Paired axial CT (left) and PSMA PET (right), 18F-PSMA tracer. Slice position z = -1658 mm.
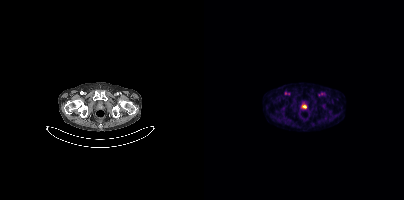
Coordinates are pixels of the whole 404×200 image, on the PET (right) panel. Small PSMA-avid focus (2 to 4 PET voxels across) near (center x, center y): (304, 106).